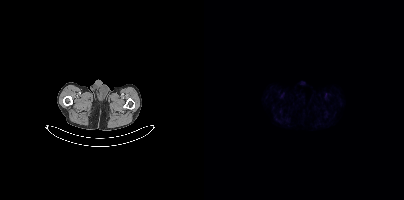
{"image_size":[404,200],"boxes_on":"pet_panel","coord_format":"x0,y0,x1,y1","psma_avid_lesions":false,"modality":"PSMA PET/CT","view":"axial","tracer":"18F-PSMA"}